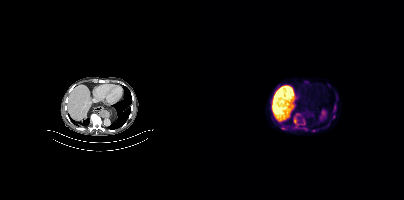
Coordinates are pixels of the whole 404×200 image, on the PET (right) panel. (showing 7 of 10 foci) PSMA-avid tumor lesion bounding boxes (x0,y0,x1,y1): [294,117,298,125]; [333,106,336,110]. Small PSMA-avid foci (2 to 4 PET voxels across) near (center x, center y): (305, 128); (334, 116); (283, 128); (297, 114); (313, 130).